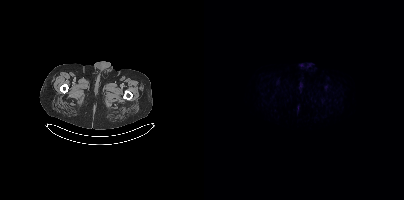
{"modality":"PSMA PET/CT","view":"axial","tracer":"18F-PSMA","image_size":[404,200],"boxes_on":"pet_panel","coord_format":"x0,y0,x1,y1","psma_avid_lesions":false}